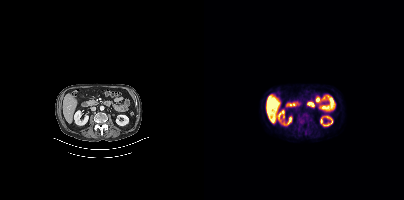
- Left: CT. Right: PSMA PET, same axial level, 18F-PSMA tracer
- PET matrix 200×200, 4.1 mm in-plane voxel size
Findings: Coordinates are pixels of the whole 404×200 image, on the PET (right) panel. Small PSMA-avid foci (2 to 4 PET voxels across) near (center x, center y): (303, 120) | (306, 118).